Two-panel axial: CT | PSMA PET, 18F tracer. Acquired on Siemens Biograph mCT Flow 20. Slice position z = -1221 mm. PET matrix 200×200, 4.1 mm in-plane voxel size.
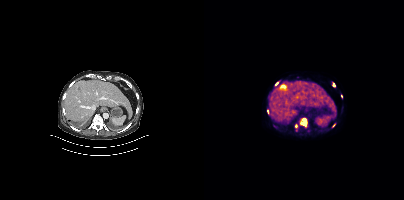
Coordinates are pixels of the whole 404×200 image, on the PET (right) panel. (showing 7 of 8 foci) PSMA-avid tumor lesion bounding boxes (x1, y1, x2, y2): x1=299 y1=118 x2=307 y2=127; x1=295 y1=124 x2=298 y2=131; x1=332 y1=82 x2=335 y2=87. Small PSMA-avid foci (2 to 4 PET voxels across) near (center x, center y): (276, 83); (267, 111); (333, 125); (341, 96).